modality: PSMA PET/CT | tracer: 18F-PSMA | view: axial | PET matrix: 200×200
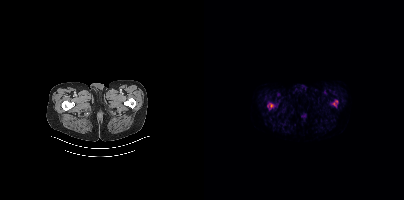
Coordinates are pixels of the whole 404×200 image, on the PET (right) panel. PSMA-avid tumor lesion bounding box (x0, y0)-(x1, y1): (267, 103)-(273, 109). Small PSMA-avid foci (2 to 4 PET voxels across) near (center x, center y): (334, 104) / (336, 101).